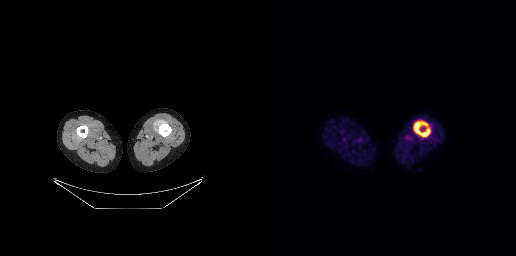
{"modality":"PSMA PET/CT","view":"axial","tracer":"[18F]PSMA-1007","image_size":[516,256],"boxes_on":"pet_panel","coord_format":"x0,y0,x1,y1","lesion_bboxes":[[414,121,430,136]]}